Paired axial CT (left) and PSMA PET (right), [18F]PSMA-1007 tracer. Slice position z = -1422 mm.
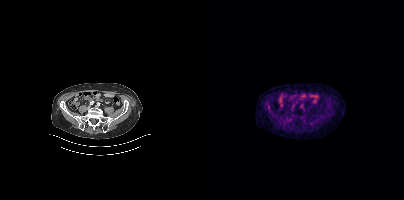
This slice has no annotated PSMA-avid lesion.